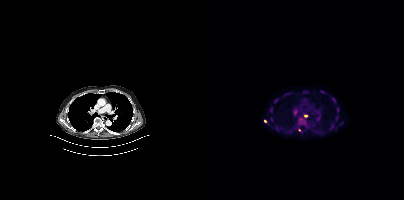
Two-panel axial: CT | PSMA PET, 18F-PSMA tracer. Acquired on Siemens Biograph mCT Flow 20. Slice position z = -387 mm. PET matrix 200×200, 4.1 mm in-plane voxel size. Coordinates are pixels of the whole 404×200 image, on the PET (right) panel. (showing 11 of 12 foci) PSMA-avid tumor lesion bounding boxes (x0,y0,x1,y1): [331,97,335,102]; [336,107,339,112]; [264,119,267,123]. Small PSMA-avid foci (2 to 4 PET voxels across) near (center x, center y): (304, 91); (289, 93); (271, 109); (271, 119); (306, 115); (337, 116); (275, 101); (299, 129).